- Left: CT. Right: PSMA PET, same axial level, [18F]PSMA-1007 tracer
- slice position z = -1290 mm
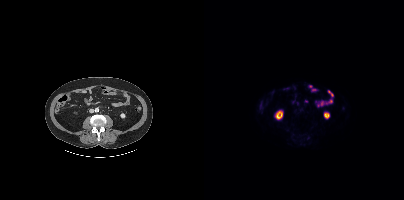
Findings: No tumor lesions annotated on this slice.